Technique: Paired axial CT (left) and PSMA PET (right), [18F]PSMA-1007 tracer.
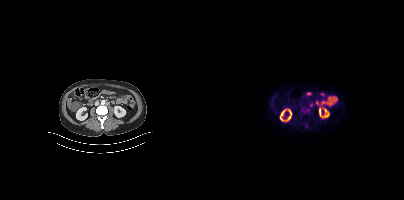
Findings: Coordinates are pixels of the whole 404×200 image, on the PET (right) panel. (showing 1 of 2 foci) PSMA-avid tumor lesion bounding box (x0, y0)-(x1, y1): (305, 123)-(307, 128).